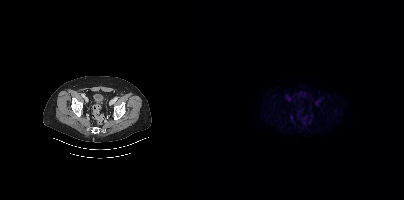
This slice has no annotated PSMA-avid lesion.